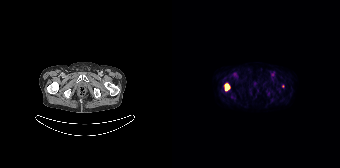
Coordinates are pixels of the whole 340×168 image, on the PET (right) panel. PSMA-avid tumor lesion bounding box (x1, y1, x2, y2): x1=224 y1=83 x2=230 y2=91. Small PSMA-avid focus (2 to 4 PET voxels across) near (center x, center y): (282, 86).